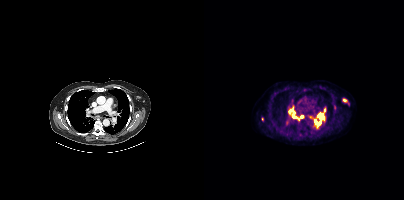
Coordinates are pixels of the whole 404×200 image, on the PET (right) panel. PSMA-avid tumor lesion bounding boxes (x0, y0)-(x1, y1): (309, 109)-(325, 128) / (289, 106)-(299, 120) / (343, 99)-(347, 102). Small PSMA-avid foci (2 to 4 PET voxels across) near (center x, center y): (302, 116) / (334, 106) / (262, 118).